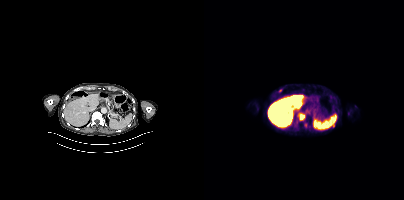
Technique: Two-panel axial: CT | PSMA PET, [18F]PSMA-1007 tracer. acquired on Siemens Biograph mCT Flow 20. PET matrix 200×200, 4.1 mm in-plane voxel size.
Findings: Coordinates are pixels of the whole 404×200 image, on the PET (right) panel. PSMA-avid tumor lesion bounding box (x0, y0)-(x1, y1): (300, 115)-(304, 119). Small PSMA-avid focus (2 to 4 PET voxels across) near (center x, center y): (333, 125).